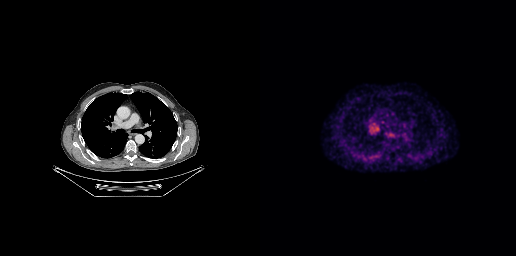
Coordinates are pixels of the whole 516×256 image, on the PET (right) panel. Small PSMA-avid foci (2 to 4 PET voxels across) near (center x, center y): (389, 134); (374, 127).